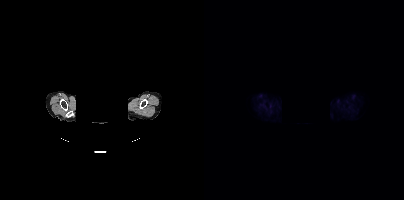
deidentification: head region blanked (face removed) | modality: PSMA PET/CT | tracer: 18F | view: axial
This slice has no annotated PSMA-avid lesion.